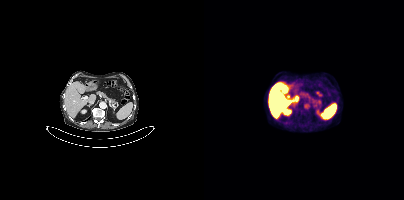
{"modality":"PSMA PET/CT","view":"axial","tracer":"18F","image_size":[404,200],"boxes_on":"pet_panel","coord_format":"x0,y0,x1,y1","psma_avid_lesions":false}